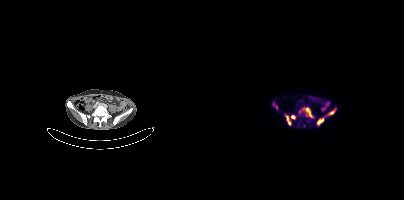
{"modality":"PSMA PET/CT","view":"axial","tracer":"[68Ga]Ga-PSMA-11","image_size":[404,200],"boxes_on":"pet_panel","coord_format":"x0,y0,x1,y1","lesion_bboxes":[[306,108,311,116],[317,119,323,124],[286,116,290,124],[330,109,335,114]],"small_foci_centers":[[292,117],[276,107]]}